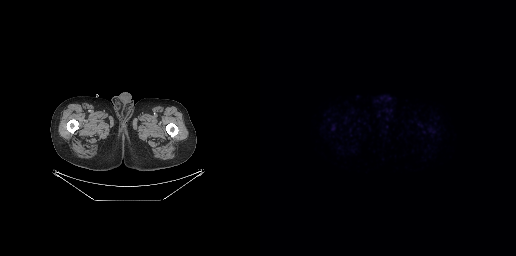
{"image_size":[516,256],"boxes_on":"pet_panel","coord_format":"x0,y0,x1,y1","psma_avid_lesions":false,"modality":"PSMA PET/CT","view":"axial","tracer":"[18F]PSMA-1007"}